Two-panel axial: CT | PSMA PET, [18F]PSMA-1007 tracer. Slice 155 of 299. PET matrix 256×256, 2.7 mm in-plane voxel size.
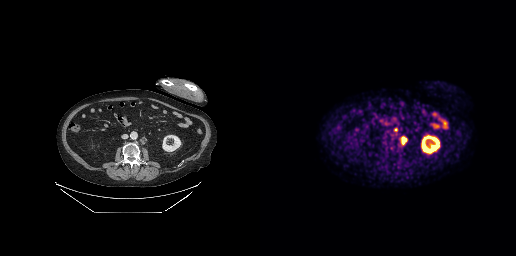
Coordinates are pixels of the whole 516×256 image, on the PET (right) panel. PSMA-avid tumor lesion bounding boxes:
| # | x0 | y0 | x1 | y1 |
|---|---|---|---|---|
| 1 | 400 | 136 | 407 | 144 |
Small PSMA-avid focus (2 to 4 PET voxels across) near (center x, center y): (396, 129).